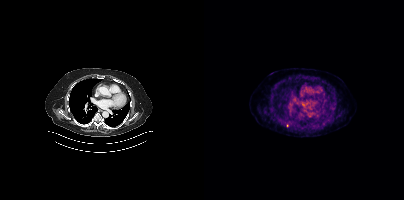
- Paired axial CT (left) and PSMA PET (right), 18F tracer
Findings: Coordinates are pixels of the whole 404×200 image, on the PET (right) panel. Small PSMA-avid focus (2 to 4 PET voxels across) near (center x, center y): (287, 125).